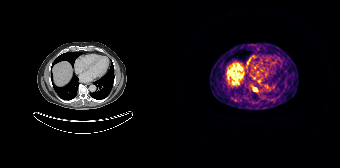
Findings: Coordinates are pixels of the whole 340×168 image, on the PET (right) panel. PSMA-avid tumor lesion bounding box (x0,y0,x1,y1): [253,88,257,91].
- Paired axial CT (left) and PSMA PET (right), [68Ga]Ga-PSMA-11 tracer
- slice position z = 1486 mm
- PET matrix 168×168, 4.1 mm in-plane voxel size